Two-panel axial: CT | PSMA PET, 18F tracer. Acquired on Siemens Biograph mCT Flow 20. Slice position z = -230 mm. PET matrix 200×200, 4.1 mm in-plane voxel size. The head region is masked for de-identification.
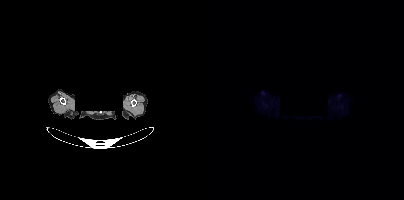
Negative for PSMA-avid disease on this slice.